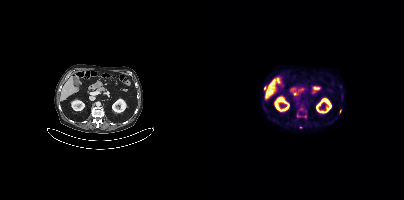
Coordinates are pixels of the whole 404×200 image, on the PET (right) panel. (showing 3 of 4 foci) Small PSMA-avid foci (2 to 4 PET voxels across) near (center x, center y): (264, 87); (340, 111); (300, 127). Left: CT. Right: PSMA PET, same axial level, 18F tracer. PET matrix 200×200, 4.1 mm in-plane voxel size.